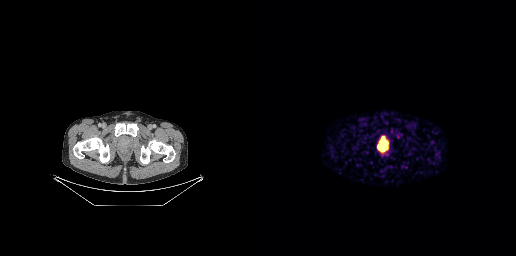
{"image_size":[516,256],"boxes_on":"pet_panel","coord_format":"x0,y0,x1,y1","lesion_bboxes":[[378,138,387,150]],"modality":"PSMA PET/CT","view":"axial","tracer":"[68Ga]Ga-PSMA-11"}